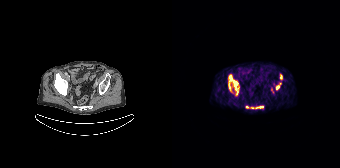
Paired axial CT (left) and PSMA PET (right), [68Ga]Ga-PSMA-11 tracer. Slice 56 of 195. PET matrix 168×168, 4.1 mm in-plane voxel size.
Coordinates are pixels of the whole 340×168 image, on the PET (right) panel. PSMA-avid tumor lesion bounding boxes (partial; 1 more focus not listed):
| # | x0 | y0 | x1 | y1 |
|---|---|---|---|---|
| 1 | 229 | 75 | 238 | 94 |
| 2 | 250 | 106 | 263 | 108 |
| 3 | 276 | 85 | 279 | 89 |
| 4 | 229 | 83 | 230 | 88 |
Small PSMA-avid focus (2 to 4 PET voxels across) near (center x, center y): (246, 106).